- Paired axial CT (left) and PSMA PET (right), [18F]PSMA-1007 tracer
- acquired on Siemens Biograph mCT Flow 20
- slice 328 of 423
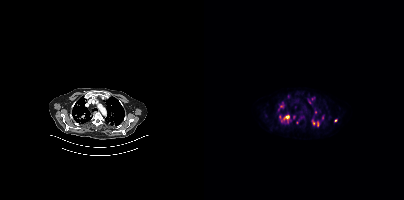
Findings: Coordinates are pixels of the whole 404×200 image, on the PET (right) panel. (showing 11 of 14 foci) PSMA-avid tumor lesion bounding boxes (x0, y0)-(x1, y1): (312, 120)-(320, 127) | (281, 115)-(289, 122). Small PSMA-avid foci (2 to 4 PET voxels across) near (center x, center y): (281, 106) | (300, 118) | (288, 96) | (315, 112) | (279, 117) | (322, 119) | (335, 120) | (309, 102) | (293, 116).